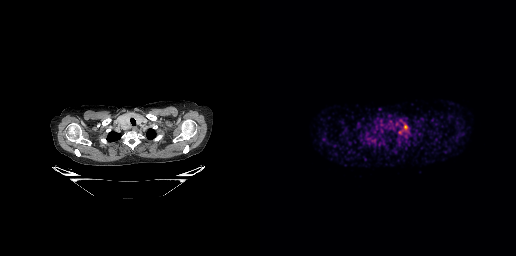
Two-panel axial: CT | PSMA PET, [68Ga]Ga-PSMA-11 tracer. Coordinates are pixels of the whole 516×256 image, on the PET (right) panel. (showing 1 of 2 foci) PSMA-avid tumor lesion bounding box (x0,y0,x1,y1): [404,125,407,129].